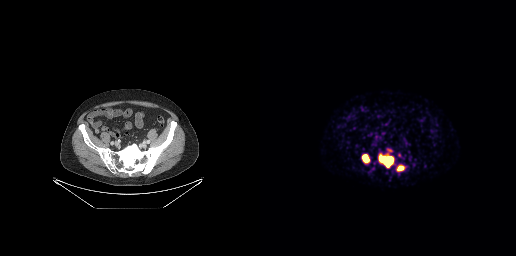
Findings: Coordinates are pixels of the whole 516×256 image, on the PET (right) panel. PSMA-avid tumor lesion bounding boxes (x0,y0,x1,y1): [379,154,393,167]; [362,155,368,162]; [397,166,403,170].
- Left: CT. Right: PSMA PET, same axial level, [68Ga]Ga-PSMA-11 tracer
- acquired on GE Discovery 690